Technique: Two-panel axial: CT | PSMA PET, [18F]PSMA-1007 tracer. slice position z = 336 mm. PET matrix 200×200, 4.1 mm in-plane voxel size.
Note: A rectangular block over the head has been blanked out for de-identification.
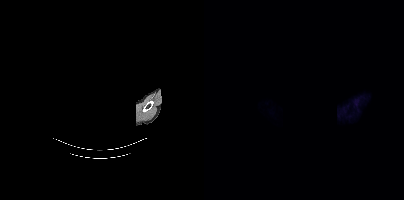
Findings: This slice has no annotated PSMA-avid lesion.